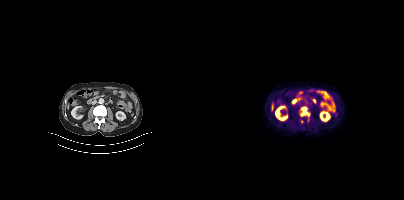
Left: CT. Right: PSMA PET, same axial level, [18F]PSMA-1007 tracer. Slice 165 of 407. Coordinates are pixels of the whole 404×200 image, on the PET (right) panel. PSMA-avid tumor lesion bounding box (x0, y0)-(x1, y1): (300, 107)-(309, 116).